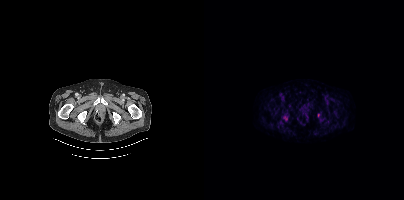
modality: PSMA PET/CT | tracer: 18F-PSMA | view: axial | PET matrix: 200×200
Only PSMA-avid lesion pieces thinner than 2 PET voxels on this slice (not listed).